Paired axial CT (left) and PSMA PET (right), 68Ga-PSMA tracer. Acquired on Siemens Biograph 64-4R TruePoint. Slice 5 of 165.
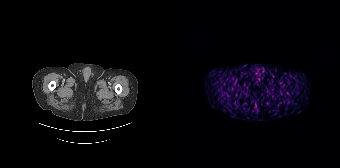
No PSMA-avid tumor lesions on this slice.